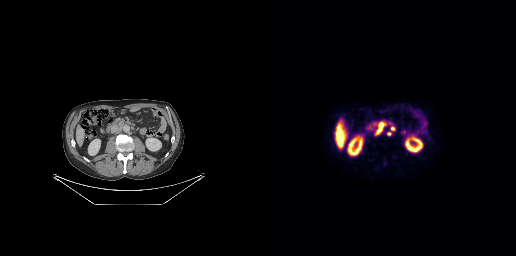
Paired axial CT (left) and PSMA PET (right), [18F]PSMA-1007 tracer. Acquired on GE Discovery 690. Slice 124 of 263. PET matrix 256×256, 2.7 mm in-plane voxel size. Coordinates are pixels of the whole 516×256 image, on the PET (right) panel. PSMA-avid tumor lesion bounding boxes (x0, y0)-(x1, y1): (374, 121)-(386, 135) / (391, 126)-(395, 130) / (387, 132)-(391, 135).